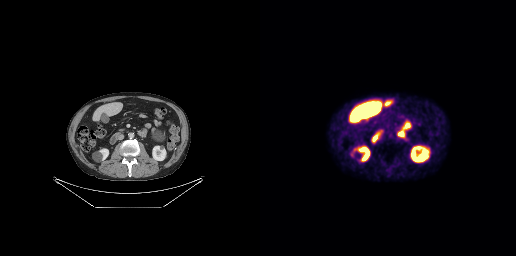
Two-panel axial: CT | PSMA PET, 18F-PSMA tracer. Acquired on GE Discovery 690. Slice 128 of 263. This slice has no annotated PSMA-avid lesion.